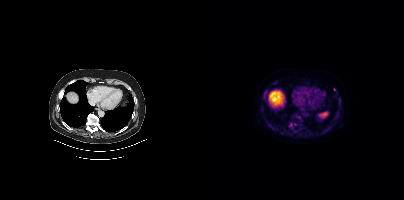
Coordinates are pixels of the whole 404×200 image, on the PET (right) panel. Small PSMA-avid focus (2 to 4 PET voxels across) near (center x, center y): (334, 89). Two-panel axial: CT | PSMA PET, 18F-PSMA tracer. Acquired on Siemens Biograph mCT Flow 20. Slice position z = -454 mm. PET matrix 200×200, 4.1 mm in-plane voxel size.